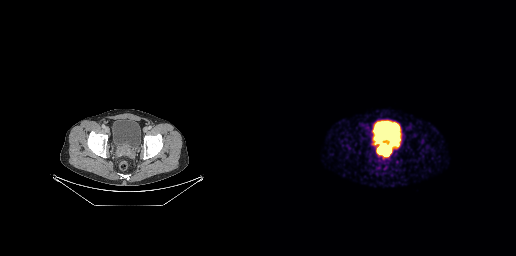
{"modality":"PSMA PET/CT","view":"axial","tracer":"68Ga","image_size":[516,256],"boxes_on":"pet_panel","coord_format":"x0,y0,x1,y1","lesion_bboxes":[[374,137,390,155],[390,139,396,145]]}